Technique: Paired axial CT (left) and PSMA PET (right), [18F]PSMA-1007 tracer. slice position z = -974 mm.
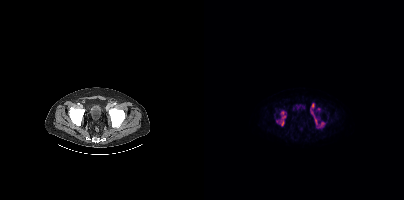
Findings: Coordinates are pixels of the whole 404×200 image, on the PET (right) panel. (showing 5 of 7 foci) PSMA-avid tumor lesion bounding boxes (x0,y0,x1,y1): [314,115,324,128] [281,116,285,125]. Small PSMA-avid foci (2 to 4 PET voxels across) near (center x, center y): (282, 112) (319, 109) (310, 112).